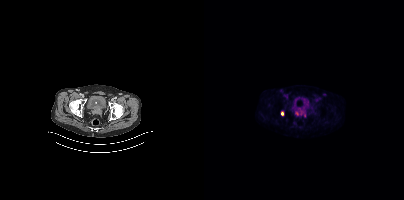
Technique: Left: CT. Right: PSMA PET, same axial level, 18F-PSMA tracer. slice position z = -945 mm.
Findings: Coordinates are pixels of the whole 404×200 image, on the PET (right) panel. (showing 1 of 2 foci) Small PSMA-avid focus (2 to 4 PET voxels across) near (center x, center y): (282, 113).